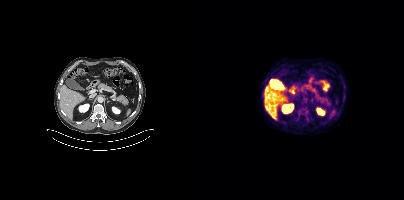
Two-panel axial: CT | PSMA PET, 18F-PSMA tracer. Acquired on Siemens Biograph mCT Flow 20. Slice position z = 1460 mm. PET matrix 200×200, 4.1 mm in-plane voxel size. No PSMA-avid tumor lesions on this slice.